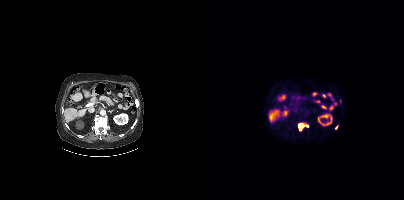
Left: CT. Right: PSMA PET, same axial level, 18F-PSMA tracer. PET matrix 200×200, 4.1 mm in-plane voxel size.
Coordinates are pixels of the whole 404×200 image, on the PET (right) panel. PSMA-avid tumor lesion bounding boxes (partial; 1 more focus not listed):
| # | x0 | y0 | x1 | y1 |
|---|---|---|---|---|
| 1 | 298 | 123 | 308 | 130 |